- Left: CT. Right: PSMA PET, same axial level, [68Ga]Ga-PSMA-11 tracer
- acquired on Siemens Biograph 64-4R TruePoint
- slice position z = -386 mm
- PET matrix 168×168, 4.1 mm in-plane voxel size
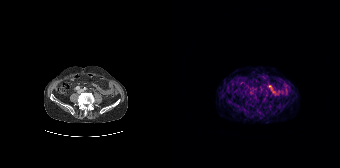
Findings: No tumor lesions annotated on this slice.